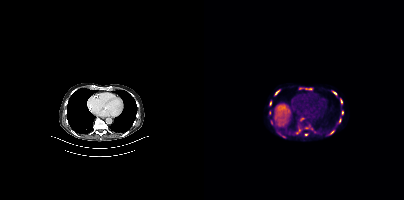
Paired axial CT (left) and PSMA PET (right), 18F-PSMA tracer. Acquired on Siemens Biograph mCT Flow 20. Slice 302 of 466. Coordinates are pixels of the whole 404×200 image, on the PET (right) panel. (showing 12 of 14 foci) PSMA-avid tumor lesion bounding boxes (x0, y0)-(x1, y1): (274, 89)-(280, 95) / (340, 98)-(342, 104) / (332, 91)-(337, 95) / (338, 118)-(341, 123) / (330, 130)-(334, 134) / (341, 110)-(343, 114) / (296, 129)-(300, 133) / (270, 101)-(271, 105). Small PSMA-avid foci (2 to 4 PET voxels across) near (center x, center y): (306, 127) / (306, 134) / (307, 88) / (271, 123).